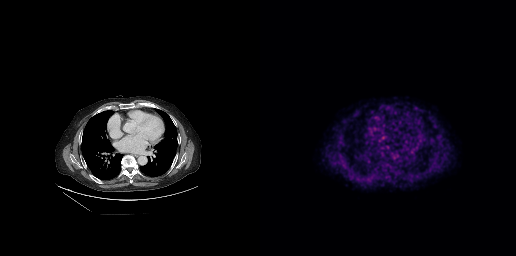
{"modality":"PSMA PET/CT","view":"axial","tracer":"[18F]PSMA-1007","image_size":[516,256],"boxes_on":"pet_panel","coord_format":"x0,y0,x1,y1","lesion_bboxes":[[371,173,377,179]]}